- Two-panel axial: CT | PSMA PET, [18F]PSMA-1007 tracer
- PET matrix 256×256, 2.7 mm in-plane voxel size
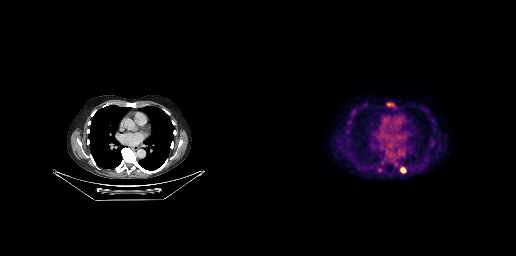
Findings: Coordinates are pixels of the whole 516×256 image, on the PET (right) panel. (showing 3 of 6 foci) PSMA-avid tumor lesion bounding boxes (x1, y1, x2, y2): x1=386 y1=150 x2=394 y2=157 / x1=401 y1=168 x2=405 y2=172. Small PSMA-avid focus (2 to 4 PET voxels across) near (center x, center y): (395, 164).